modality: PSMA PET/CT | tracer: [18F]PSMA-1007 | view: axial
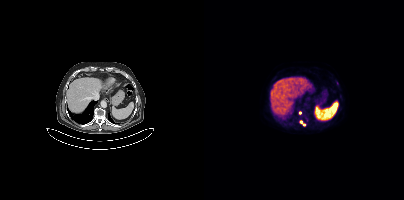
Coordinates are pixels of the whole 404×200 image, on the PET (right) panel. (showing 2 of 3 foci) Small PSMA-avid foci (2 to 4 PET voxels across) near (center x, center y): (301, 122) / (300, 112).